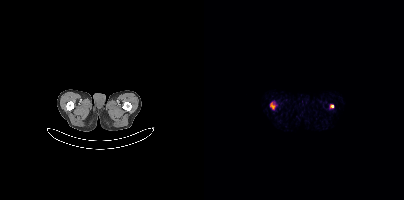
Findings: Coordinates are pixels of the whole 404×200 image, on the PET (right) panel. Small PSMA-avid foci (2 to 4 PET voxels across) near (center x, center y): (272, 106); (332, 106).
- Two-panel axial: CT | PSMA PET, 68Ga tracer
- acquired on Siemens Biograph mCT Flow 20
- slice 10 of 393
- PET matrix 200×200, 4.1 mm in-plane voxel size